Left: CT. Right: PSMA PET, same axial level, 18F tracer. Acquired on Siemens Biograph mCT Flow 20. PET matrix 200×200, 4.1 mm in-plane voxel size.
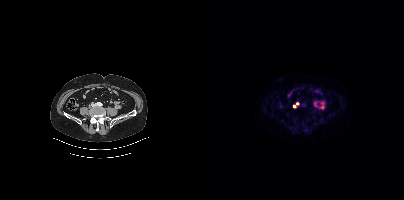
Coordinates are pixels of the whole 404×200 image, on the PET (right) panel. Small PSMA-avid foci (2 to 4 PET voxels across) near (center x, center y): (294, 106); (297, 103).